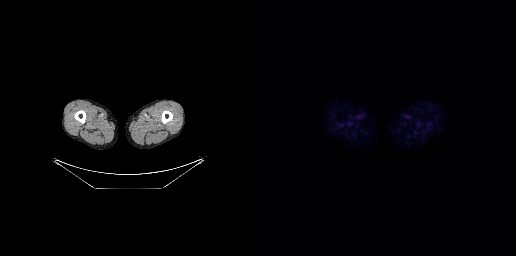
{"modality":"PSMA PET/CT","view":"axial","tracer":"[18F]PSMA-1007","image_size":[516,256],"boxes_on":"pet_panel","coord_format":"x0,y0,x1,y1","psma_avid_lesions":false}